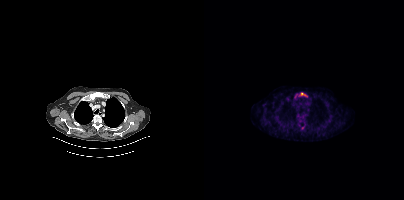
- Paired axial CT (left) and PSMA PET (right), [18F]PSMA-1007 tracer
- slice position z = -1014 mm
- PET matrix 200×200, 4.1 mm in-plane voxel size
Findings: Coordinates are pixels of the whole 404×200 image, on the PET (right) panel. PSMA-avid tumor lesion bounding box (x0, y0)-(x1, y1): (300, 92)-(307, 96).